Paired axial CT (left) and PSMA PET (right), 68Ga tracer. Acquired on Siemens Biograph mCT Flow 20. PET matrix 200×200, 4.1 mm in-plane voxel size.
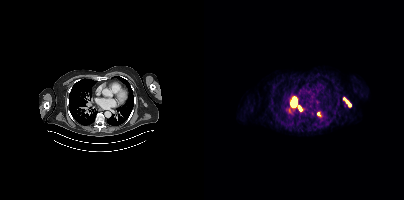
Coordinates are pixels of the whole 404×200 image, on the PET (right) panel. PSMA-avid tumor lesion bounding boxes:
| # | x0 | y0 | x1 | y1 |
|---|---|---|---|---|
| 1 | 291 | 98 | 296 | 106 |
| 2 | 343 | 98 | 351 | 106 |
| 3 | 298 | 106 | 301 | 110 |
Small PSMA-avid foci (2 to 4 PET voxels across) near (center x, center y): (289, 109); (318, 113).